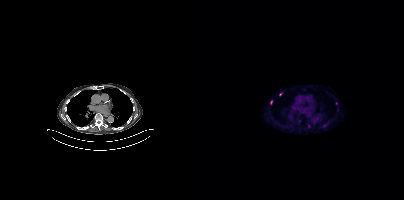
Coordinates are pixels of the whole 404×200 image, on the PET (right) panel. (showing 4 of 5 foci) PSMA-avid tumor lesion bounding boxes (x1, y1, x2, y2): x1=308 y1=124 x2=310 y2=128 / x1=270 y1=100 x2=272 y2=104. Small PSMA-avid foci (2 to 4 PET voxels across) near (center x, center y): (280, 94) / (336, 103). Left: CT. Right: PSMA PET, same axial level, 18F tracer. Acquired on Siemens Biograph mCT Flow 20. PET matrix 200×200, 4.1 mm in-plane voxel size.